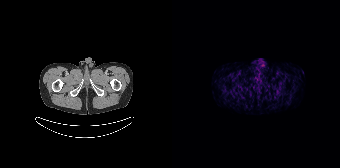
Paired axial CT (left) and PSMA PET (right), 68Ga-PSMA tracer. Slice position z = -1670 mm. No PSMA-avid tumor lesions on this slice.